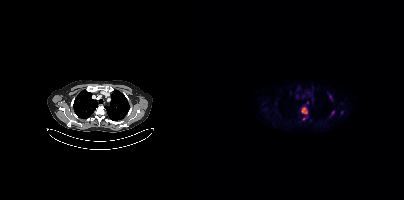
{"modality":"PSMA PET/CT","view":"axial","tracer":"18F","image_size":[404,200],"boxes_on":"pet_panel","coord_format":"x0,y0,x1,y1","lesion_bboxes":[[301,107,307,113],[329,95,331,99]],"small_foci_centers":[[333,112],[307,102],[341,112],[303,118]]}